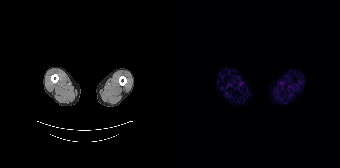
This slice has no annotated PSMA-avid lesion.